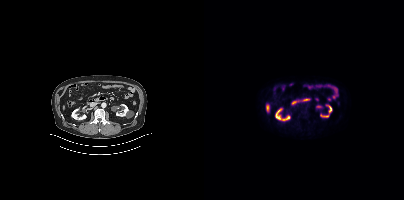
- Paired axial CT (left) and PSMA PET (right), 18F-PSMA tracer
- slice 166 of 389
Findings: No tumor lesions annotated on this slice.